Technique: Left: CT. Right: PSMA PET, same axial level, 18F-PSMA tracer. acquired on Siemens Biograph mCT Flow 20. PET matrix 200×200, 4.1 mm in-plane voxel size.
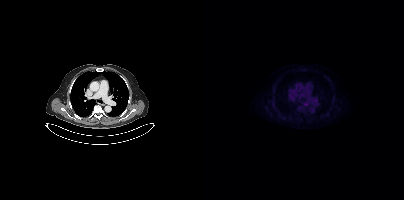
Findings: This slice has no annotated PSMA-avid lesion.